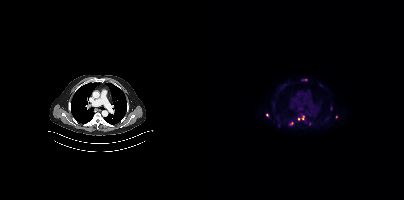
Two-panel axial: CT | PSMA PET, [18F]PSMA-1007 tracer. Acquired on Siemens Biograph mCT Flow 20. Slice position z = -318 mm. PET matrix 200×200, 4.1 mm in-plane voxel size.
Coordinates are pixels of the whole 404×200 image, on the PET (right) panel. PSMA-avid tumor lesion bounding boxes (partial; 1 more focus not listed):
| # | x0 | y0 | x1 | y1 |
|---|---|---|---|---|
| 1 | 302 | 79 | 307 | 80 |
Small PSMA-avid foci (2 to 4 PET voxels across) near (center x, center y): (303, 117); (267, 115); (291, 123); (298, 119).